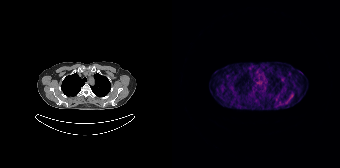
This slice has no annotated PSMA-avid lesion.